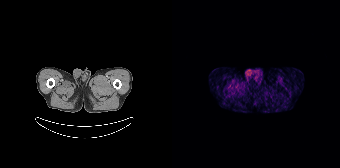
modality: PSMA PET/CT | tracer: [68Ga]Ga-PSMA-11 | view: axial | PET matrix: 168×168
No PSMA-avid tumor lesions on this slice.